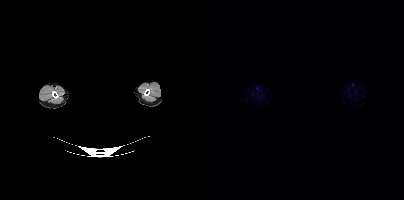
modality: PSMA PET/CT | tracer: [18F]PSMA-1007 | view: axial | PET matrix: 200×200 | de-identification: facial region redacted
No tumor lesions annotated on this slice.